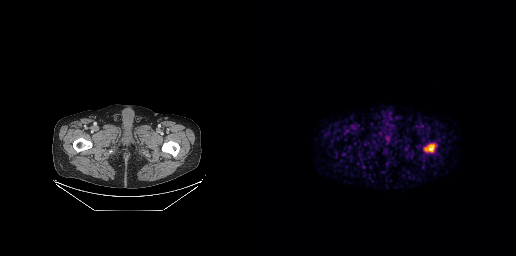
- Two-panel axial: CT | PSMA PET, [68Ga]Ga-PSMA-11 tracer
- PET matrix 256×256, 2.7 mm in-plane voxel size
Findings: Coordinates are pixels of the whole 516×256 image, on the PET (right) panel. PSMA-avid tumor lesion bounding box (x0, y0)-(x1, y1): (429, 145)-(433, 150).